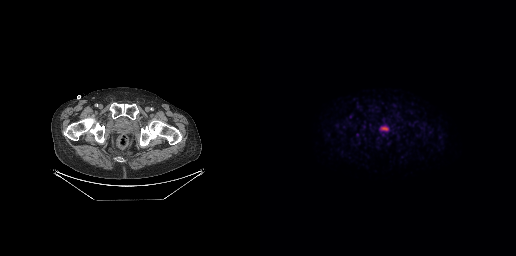
This slice has no annotated PSMA-avid lesion. Left: CT. Right: PSMA PET, same axial level, 18F tracer. Slice position z = -736 mm. PET matrix 256×256, 2.7 mm in-plane voxel size.